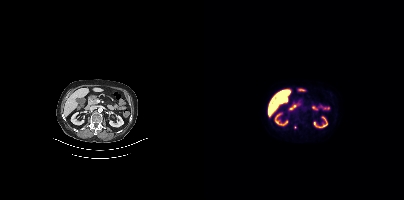
{"modality":"PSMA PET/CT","view":"axial","tracer":"18F","image_size":[404,200],"boxes_on":"pet_panel","coord_format":"x0,y0,x1,y1","lesion_bboxes":[],"small_foci_centers":[[295,127]]}